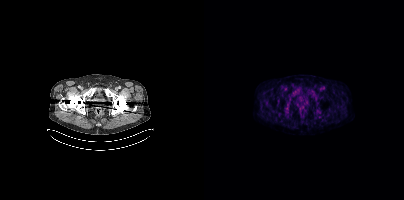
{"modality":"PSMA PET/CT","view":"axial","tracer":"18F","image_size":[404,200],"boxes_on":"pet_panel","coord_format":"x0,y0,x1,y1","psma_avid_lesions":false}